Two-panel axial: CT | PSMA PET, 18F-PSMA tracer. Slice 234 of 415. PET matrix 200×200, 4.1 mm in-plane voxel size.
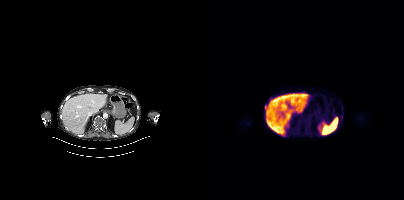
Coordinates are pixels of the whole 404×200 image, on the PET (right) panel. PSMA-avid tumor lesion bounding boxes (x1, y1, x2, y2): x1=265 y1=105 x2=267 y2=111; x1=341 y1=114 x2=342 y2=120.